modality: PSMA PET/CT | tracer: 18F-PSMA | view: axial
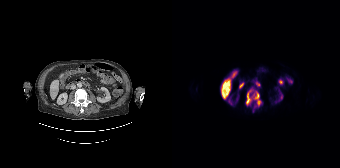
Coordinates are pixels of the whole 340×168 image, on the PET (right) panel. PSMA-avid tumor lesion bounding box (x1, y1, x2, y2): x1=246 y1=89 x2=261 y2=106.